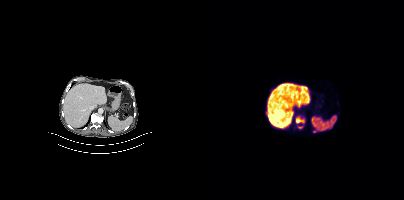
Coordinates are pixels of the whole 404×200 image, on the PET (right) panel. PSMA-avid tumor lesion bounding boxes:
| # | x0 | y0 | x1 | y1 |
|---|---|---|---|---|
| 1 | 296 | 117 | 304 | 123 |
Small PSMA-avid foci (2 to 4 PET voxels across) near (center x, center y): (314, 131); (300, 127).
Left: CT. Right: PSMA PET, same axial level, [18F]PSMA-1007 tracer. Slice position z = -510 mm. PET matrix 200×200, 4.1 mm in-plane voxel size.